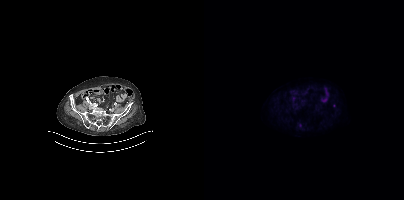
modality: PSMA PET/CT | tracer: 18F-PSMA | view: axial | PET matrix: 200×200
Coordinates are pixels of the whole 404×200 image, on the PET (right) panel. (showing 1 of 2 foci) Small PSMA-avid focus (2 to 4 PET voxels across) near (center x, center y): (334, 105).